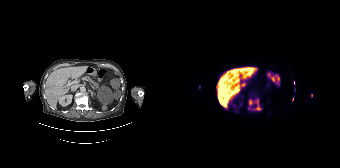
Coordinates are pixels of the whole 340×168 image, on the PET (right) panel. (showing 4 of 5 foci) PSMA-avid tumor lesion bounding box (x0, y0)-(x1, y1): (248, 98)-(261, 110). Small PSMA-avid foci (2 to 4 PET voxels across) near (center x, center y): (294, 89) | (311, 95) | (292, 99).